modality: PSMA PET/CT | tracer: [18F]PSMA-1007 | view: axial
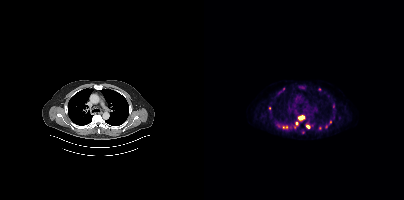
Coordinates are pixels of the whole 404×200 image, on the PET (right) panel. (showing 5 of 7 foci) PSMA-avid tumor lesion bounding boxes (x1, y1, x2, y2): x1=298 y1=115 x2=304 y2=120; x1=306 y1=125 x2=310 y2=128. Small PSMA-avid foci (2 to 4 PET voxels across) near (center x, center y): (296, 123); (283, 127); (286, 127).